modality: PSMA PET/CT | tracer: [68Ga]Ga-PSMA-11 | view: axial
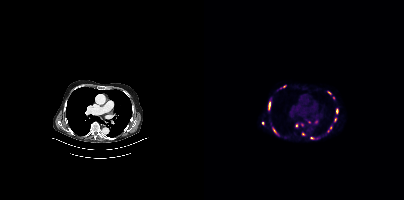
Coordinates are pixels of the whole 404×200 image, on the PET (right) panel. (showing 8 of 12 foci) PSMA-avid tumor lesion bounding box (x0,y0,x1,y1): [269,102,270,109]. Small PSMA-avid foci (2 to 4 PET voxels across) near (center x, center y): (330, 127) (311, 137) (336, 110) (262, 123) (296, 125) (303, 133) (284, 86).